modality: PSMA PET/CT | tracer: 18F-PSMA | view: axial | PET matrix: 256×256
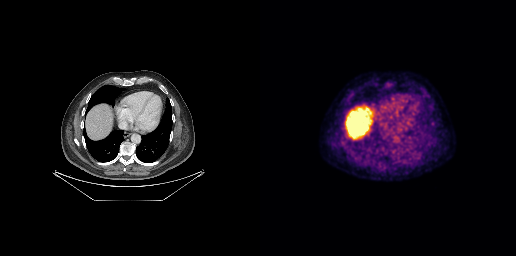
This slice has no annotated PSMA-avid lesion.